- Left: CT. Right: PSMA PET, same axial level, [18F]PSMA-1007 tracer
- PET matrix 200×200, 4.1 mm in-plane voxel size
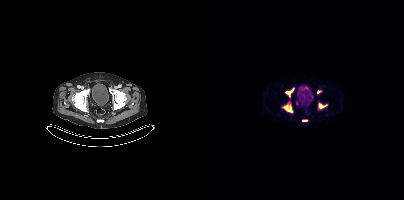
Findings: Coordinates are pixels of the whole 404×200 image, on the PET (right) panel. PSMA-avid tumor lesion bounding boxes (x0,y0,x1,y1): [283,104,292,112]; [285,88,294,96]; [319,104,326,108]; [302,120,307,121]. Small PSMA-avid foci (2 to 4 PET voxels across) near (center x, center y): (318, 92); (296, 103).